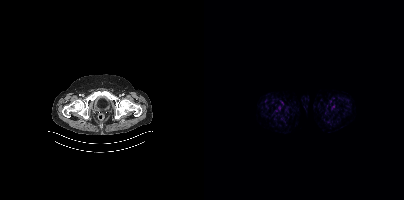
Negative for PSMA-avid disease on this slice. Paired axial CT (left) and PSMA PET (right), 18F tracer. Slice 13 of 433. PET matrix 200×200, 4.1 mm in-plane voxel size.